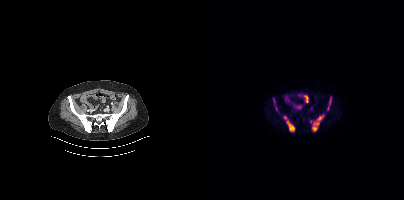
Left: CT. Right: PSMA PET, same axial level, 18F tracer. Acquired on Siemens Biograph mCT Flow 20. Slice 88 of 395. PET matrix 200×200, 4.1 mm in-plane voxel size.
Coordinates are pixels of the whole 404×200 image, on the PET (right) panel. PSMA-avid tumor lesion bounding boxes (partial; 2 more foci not listed):
| # | x0 | y0 | x1 | y1 |
|---|---|---|---|---|
| 1 | 312 | 115 | 323 | 131 |
| 2 | 284 | 118 | 295 | 131 |
| 3 | 329 | 97 | 331 | 104 |
Small PSMA-avid foci (2 to 4 PET voxels across) near (center x, center y): (327, 108); (310, 121).